- Left: CT. Right: PSMA PET, same axial level, [18F]PSMA-1007 tracer
- acquired on Siemens Biograph mCT Flow 20
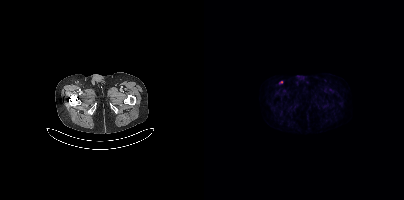
Findings: Coordinates are pixels of the whole 404×200 image, on the PET (right) panel. Small PSMA-avid focus (2 to 4 PET voxels across) near (center x, center y): (281, 81).